- Paired axial CT (left) and PSMA PET (right), [18F]PSMA-1007 tracer
- acquired on GE Discovery 690
- slice 158 of 263
- PET matrix 256×256, 2.7 mm in-plane voxel size
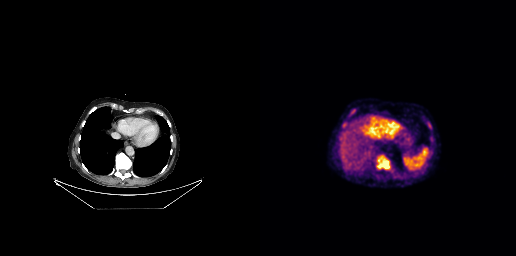
Findings: Coordinates are pixels of the whole 516×256 image, on the PET (right) panel. (showing 2 of 3 foci) PSMA-avid tumor lesion bounding boxes (x0,y0,x1,y1): [377,156,389,168]; [427,122,431,128].